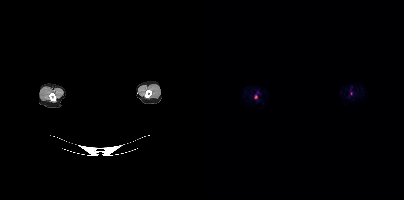
Paired axial CT (left) and PSMA PET (right), 18F tracer. Acquired on Siemens Biograph mCT Flow 20. Slice position z = -250 mm. A rectangular block over the head has been blanked out for de-identification. This slice has no annotated PSMA-avid lesion.